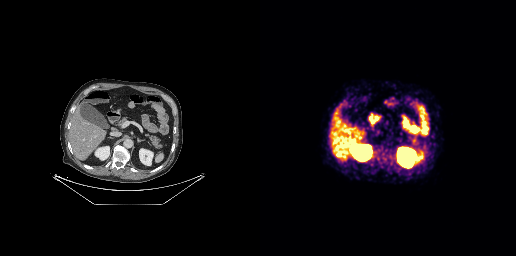
No tumor lesions annotated on this slice.
modality: PSMA PET/CT | tracer: 68Ga-PSMA | view: axial